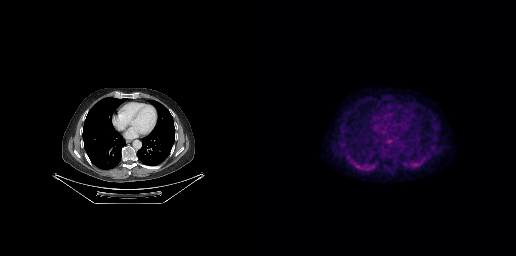
Left: CT. Right: PSMA PET, same axial level, 18F tracer. Acquired on GE Discovery 690. Slice 173 of 263. PET matrix 256×256, 2.7 mm in-plane voxel size. No tumor lesions annotated on this slice.